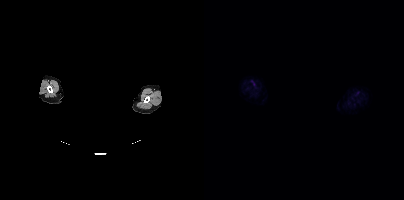
The face region was removed for patient privacy by blanking a rectangle over the head. Two-panel axial: CT | PSMA PET, 18F-PSMA tracer. Acquired on Siemens Biograph mCT Flow 20. Slice 363 of 381. PET matrix 200×200, 4.1 mm in-plane voxel size. Negative for PSMA-avid disease on this slice.